modality: PSMA PET/CT | tracer: 18F-PSMA | view: axial | PET matrix: 200×200
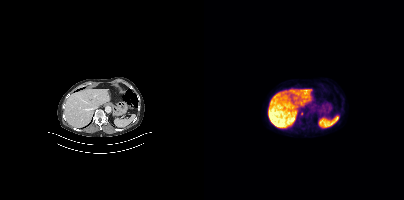
Coordinates are pixels of the whole 404×200 image, on the PET (right) panel. Small PSMA-avid focus (2 to 4 PET voxels across) near (center x, center y): (301, 113).